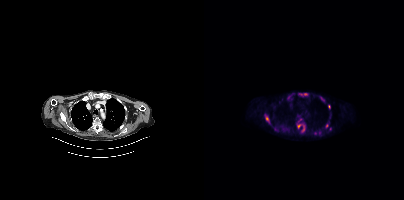
modality: PSMA PET/CT | tracer: 18F-PSMA | view: axial
Coordinates are pixels of the whole 404×200 image, on the PET (right) panel. (showing 9 of 11 foci) PSMA-avid tumor lesion bounding boxes (x0,y0,x1,y1): [297,118,305,132], [299,93,308,96], [265,117,269,123], [287,94,292,99], [325,122,329,128], [320,97,324,101]. Small PSMA-avid foci (2 to 4 PET voxels across) near (center x, center y): (329, 106), (319, 132), (330, 129).